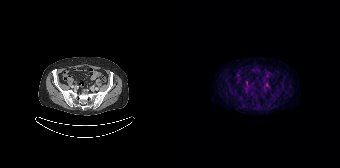
{"modality":"PSMA PET/CT","view":"axial","tracer":"68Ga","image_size":[340,168],"boxes_on":"pet_panel","coord_format":"x0,y0,x1,y1","psma_avid_lesions":false}